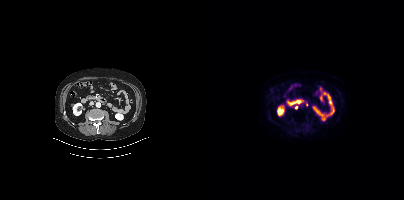
Coordinates are pixels of the whole 404×200 image, on the PET (right) panel. (showing 1 of 2 foci) Small PSMA-avid focus (2 to 4 PET voxels across) near (center x, center y): (306, 104). Two-panel axial: CT | PSMA PET, 18F-PSMA tracer. Acquired on Siemens Biograph mCT Flow 20. PET matrix 200×200, 4.1 mm in-plane voxel size.